Paired axial CT (left) and PSMA PET (right), 18F tracer. PET matrix 200×200, 4.1 mm in-plane voxel size.
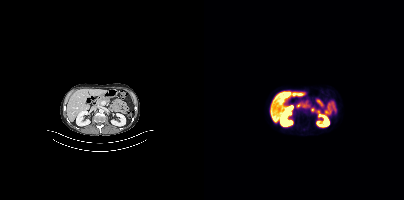
No PSMA-avid tumor lesions on this slice.